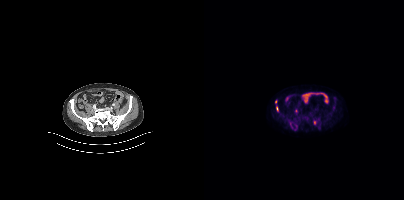
Coordinates are pixels of the whole 404×200 image, on the PET (right) panel. (showing 4 of 5 foci) PSMA-avid tumor lesion bounding boxes (x0, y0)-(x1, y1): (276, 106)-(278, 111) / (313, 120)-(316, 124). Small PSMA-avid foci (2 to 4 PET voxels across) near (center x, center y): (296, 110) / (275, 101). Two-panel axial: CT | PSMA PET, 18F tracer. Slice position z = -1394 mm. PET matrix 200×200, 4.1 mm in-plane voxel size.